Paired axial CT (left) and PSMA PET (right), [18F]PSMA-1007 tracer. PET matrix 200×200, 4.1 mm in-plane voxel size.
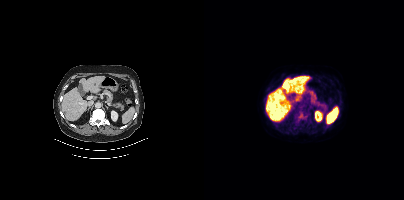
Coordinates are pixels of the whole 404×200 image, on the PET (right) panel. PSMA-avid tumor lesion bounding box (x0, y0)-(x1, y1): (294, 110)-(310, 124).